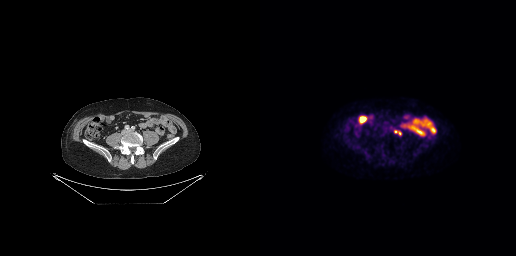
Coordinates are pixels of the whole 516×256 image, on the PET (right) panel. PSMA-avid tumor lesion bounding boxes:
| # | x0 | y0 | x1 | y1 |
|---|---|---|---|---|
| 1 | 395 | 131 | 400 | 133 |
Left: CT. Right: PSMA PET, same axial level, 18F tracer. PET matrix 256×256, 2.7 mm in-plane voxel size.